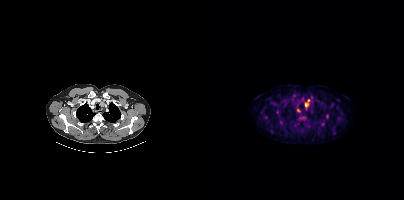
{"image_size":[404,200],"boxes_on":"pet_panel","coord_format":"x0,y0,x1,y1","lesion_bboxes":[[305,99,309,109]],"small_foci_centers":[[298,110],[327,114]],"modality":"PSMA PET/CT","view":"axial","tracer":"18F"}